- Paired axial CT (left) and PSMA PET (right), 68Ga tracer
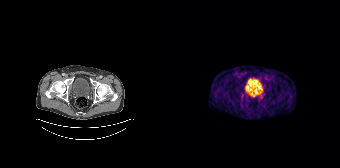
Findings: Only PSMA-avid lesion pieces thinner than 2 PET voxels on this slice (not listed).